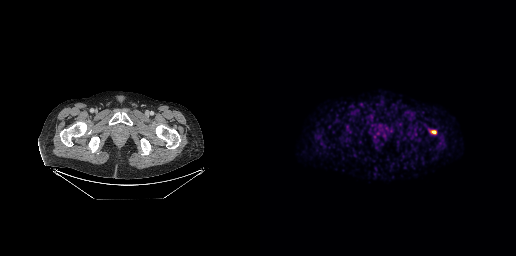
Left: CT. Right: PSMA PET, same axial level, [68Ga]Ga-PSMA-11 tracer. Acquired on GE Discovery 690. PET matrix 256×256, 2.7 mm in-plane voxel size.
Coordinates are pixels of the whole 516×256 image, on the PET (right) panel. PSMA-avid tumor lesion bounding boxes:
| # | x0 | y0 | x1 | y1 |
|---|---|---|---|---|
| 1 | 431 | 130 | 436 | 133 |